Two-panel axial: CT | PSMA PET, 18F tracer. Slice 30 of 165.
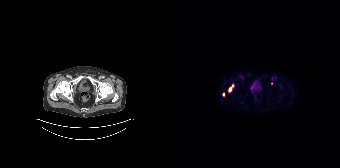
Coordinates are pixels of the whole 340×168 image, on the PET (right) panel. (showing 2 of 3 foci) PSMA-avid tumor lesion bounding box (x0, y0)-(x1, y1): (228, 84)-(233, 92). Small PSMA-avid focus (2 to 4 PET voxels across) near (center x, center y): (223, 94).